- Paired axial CT (left) and PSMA PET (right), [18F]PSMA-1007 tracer
- acquired on Siemens Biograph 64-4R TruePoint
- slice 15 of 165
- PET matrix 168×168, 4.1 mm in-plane voxel size
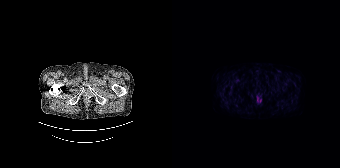
Findings: Negative for PSMA-avid disease on this slice.